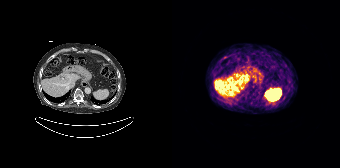
Technique: Left: CT. Right: PSMA PET, same axial level, 68Ga tracer. acquired on Siemens Biograph 64-4R TruePoint.
Findings: Coordinates are pixels of the whole 340×168 image, on the PET (right) panel. Small PSMA-avid focus (2 to 4 PET voxels across) near (center x, center y): (225, 57).